Left: CT. Right: PSMA PET, same axial level, 18F-PSMA tracer. Slice 209 of 429. PET matrix 200×200, 4.1 mm in-plane voxel size.
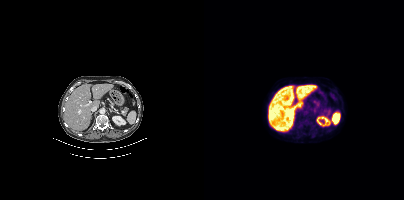
No tumor lesions annotated on this slice.